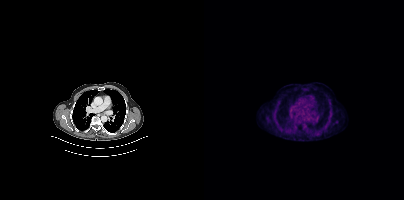
This slice has no annotated PSMA-avid lesion.